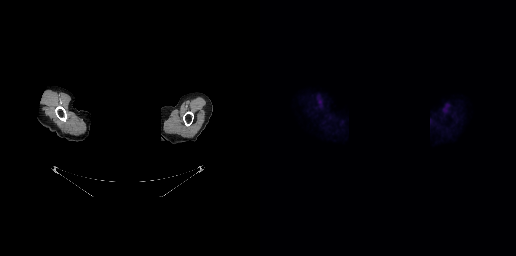
Paired axial CT (left) and PSMA PET (right), 18F-PSMA tracer. Acquired on GE Discovery 690. Slice 249 of 263. PET matrix 256×256, 2.7 mm in-plane voxel size. The head region is masked for de-identification. This slice has no annotated PSMA-avid lesion.